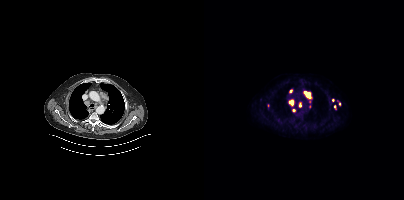
Two-panel axial: CT | PSMA PET, [18F]PSMA-1007 tracer. Acquired on Siemens Biograph mCT Flow 20. Slice 307 of 413. PET matrix 200×200, 4.1 mm in-plane voxel size.
Coordinates are pixels of the whole 404×200 image, on the PET (right) panel. PSMA-avid tumor lesion bounding boxes (partial; 2 more foci not listed):
| # | x0 | y0 | x1 | y1 |
|---|---|---|---|---|
| 1 | 303 | 91 | 311 | 98 |
| 2 | 288 | 99 | 294 | 106 |
| 3 | 299 | 102 | 301 | 107 |
Small PSMA-avid foci (2 to 4 PET voxels across) near (center x, center y): (290, 90); (293, 110); (334, 106); (332, 100); (339, 103); (267, 105).